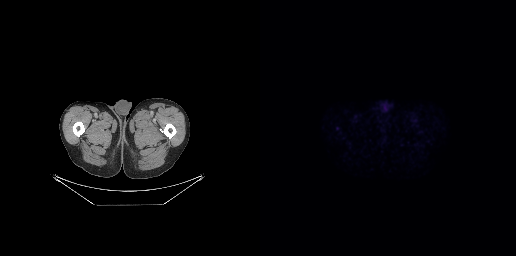
Left: CT. Right: PSMA PET, same axial level, 18F tracer. PET matrix 256×256, 2.7 mm in-plane voxel size. No tumor lesions annotated on this slice.